- Paired axial CT (left) and PSMA PET (right), 18F tracer
- acquired on Siemens Biograph mCT Flow 20
- slice position z = -144 mm
- PET matrix 200×200, 4.1 mm in-plane voxel size
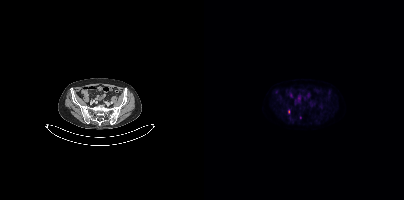
Findings: Coordinates are pixels of the whole 404×200 image, on the PET (right) panel. Small PSMA-avid focus (2 to 4 PET voxels across) near (center x, center y): (288, 111).